modality: PSMA PET/CT | tracer: 18F-PSMA | view: axial | PET matrix: 200×200
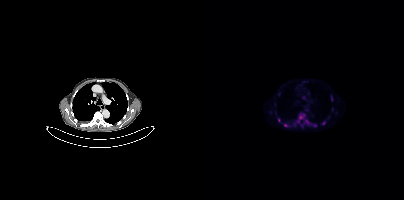
Coordinates are pixels of the whole 404×200 image, on the PET (right) panel. PSMA-avid tumor lesion bounding box (x0,y0,x1,y1): [299,115,304,118]. Small PSMA-avid foci (2 to 4 PET voxels across) near (center x, center y): (323, 123), (285, 125), (315, 125), (278, 120), (303, 97), (306, 120).